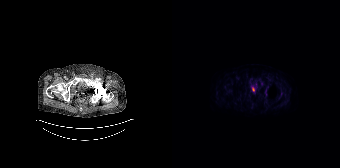
Technique: Left: CT. Right: PSMA PET, same axial level, 18F tracer.
Findings: Negative for PSMA-avid disease on this slice.